- Left: CT. Right: PSMA PET, same axial level, [68Ga]Ga-PSMA-11 tracer
- acquired on Siemens Biograph 64-4R TruePoint
- PET matrix 168×168, 4.1 mm in-plane voxel size
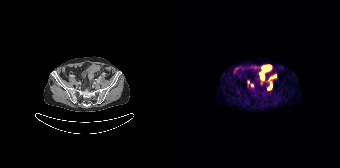
Findings: Coordinates are pixels of the whole 340×168 image, on the PET (right) panel. PSMA-avid tumor lesion bounding boxes (x0,y0,x1,y1): [260,65,270,78]; [268,82,271,89]. Small PSMA-avid foci (2 to 4 PET voxels across) near (center x, center y): (275, 76); (251, 85); (271, 77); (248, 81).